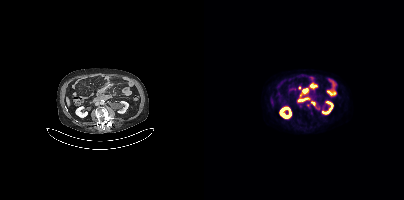
- Two-panel axial: CT | PSMA PET, [18F]PSMA-1007 tracer
- slice position z = 112 mm
- PET matrix 200×200, 4.1 mm in-plane voxel size
Findings: Coordinates are pixels of the whole 404×200 image, on the PET (right) panel. PSMA-avid tumor lesion bounding boxes (x0, y0)-(x1, y1): (303, 89)-(307, 92); (310, 84)-(316, 88). Small PSMA-avid foci (2 to 4 PET voxels across) near (center x, center y): (308, 105); (312, 104); (299, 87); (300, 106).